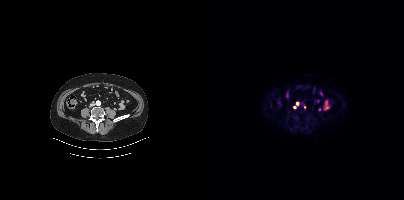
Findings: Coordinates are pixels of the whole 404×200 image, on the PET (right) panel. (showing 2 of 3 foci) Small PSMA-avid foci (2 to 4 PET voxels across) near (center x, center y): (297, 103); (304, 107).
Technique: Two-panel axial: CT | PSMA PET, [18F]PSMA-1007 tracer. acquired on Siemens Biograph mCT Flow 20. PET matrix 200×200, 4.1 mm in-plane voxel size.